- Two-panel axial: CT | PSMA PET, 18F tracer
- acquired on Siemens Biograph mCT Flow 20
- slice 247 of 395
- PET matrix 200×200, 4.1 mm in-plane voxel size
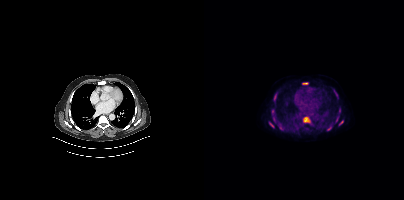
Findings: Coordinates are pixels of the whole 404×200 image, on the PET (right) panel. PSMA-avid tumor lesion bounding boxes (x1, y1, x2, y2): x1=303 y1=117 x2=310 y2=122 | x1=272 y1=115 x2=276 y2=119 | x1=327 y1=125 x2=331 y2=130 | x1=339 y1=120 x2=343 y2=125 | x1=269 y1=122 x2=274 y2=127 | x1=302 y1=82 x2=308 y2=84 | x1=274 y1=96 x2=276 y2=100 | x1=335 y1=116 x2=338 y2=122. Small PSMA-avid foci (2 to 4 PET voxels across) near (center x, center y): (272, 110) | (279, 124) | (334, 90) | (283, 129).